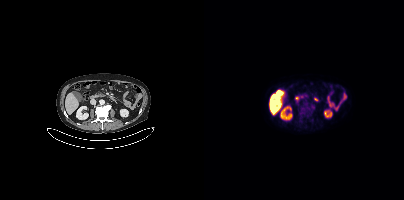
Left: CT. Right: PSMA PET, same axial level, [18F]PSMA-1007 tracer. Slice position z = -800 mm. This slice has no annotated PSMA-avid lesion.